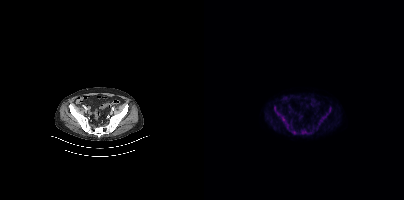
- Left: CT. Right: PSMA PET, same axial level, 18F tracer
- acquired on Siemens Biograph mCT Flow 20
Findings: Coordinates are pixels of the whole 404×200 image, on the PET (right) panel. PSMA-avid tumor lesion bounding boxes (x0,y0,x1,y1): [274,110,288,128]; [318,108,331,124]; [301,129,311,134]. Small PSMA-avid foci (2 to 4 PET voxels across) near (center x, center y): (294, 132); (316, 128).